- Paired axial CT (left) and PSMA PET (right), 18F tracer
- slice position z = 1802 mm
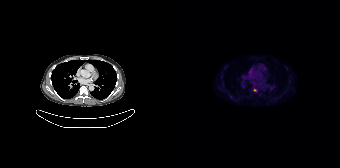
Findings: Coordinates are pixels of the whole 340×168 image, on the PET (right) panel. (showing 1 of 2 foci) Small PSMA-avid focus (2 to 4 PET voxels across) near (center x, center y): (254, 90).